Technique: Paired axial CT (left) and PSMA PET (right), 18F-PSMA tracer. PET matrix 200×200, 4.1 mm in-plane voxel size.
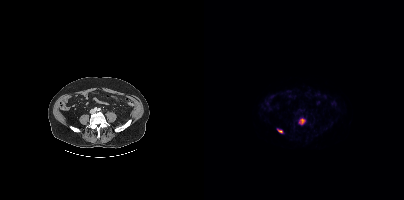
Findings: Coordinates are pixels of the whole 404×200 image, on the PET (right) panel. PSMA-avid tumor lesion bounding boxes (x0, y0)-(x1, y1): (299, 118)-(305, 124) | (277, 129)-(282, 132).